Left: CT. Right: PSMA PET, same axial level, 18F-PSMA tracer.
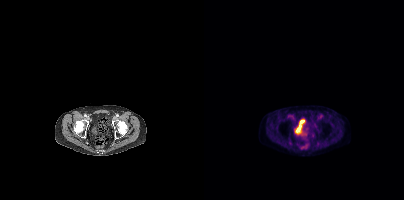
No PSMA-avid tumor lesions on this slice.